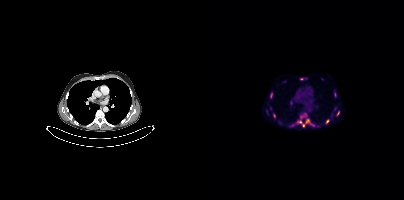
Coordinates are pixels of the whole 404×200 image, on the PET (right) panel. (showing 7 of 12 foci) PSMA-avid tumor lesion bounding boxes (x0, y0)-(x1, y1): (296, 115)-(311, 127); (325, 119)-(329, 124); (270, 92)-(272, 98); (336, 111)-(339, 116); (273, 113)-(275, 118). Small PSMA-avid foci (2 to 4 PET voxels across) near (center x, center y): (335, 94); (301, 78). Two-panel axial: CT | PSMA PET, [18F]PSMA-1007 tracer. Acquired on Siemens Biograph mCT Flow 20.